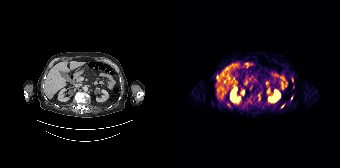
Technique: Paired axial CT (left) and PSMA PET (right), 68Ga-PSMA tracer. acquired on Siemens Biograph 64-4R TruePoint. PET matrix 168×168, 4.1 mm in-plane voxel size.
Findings: Coordinates are pixels of the whole 340×168 image, on the PET (right) panel. PSMA-avid tumor lesion bounding box (x0,y0,x1,y1): [258,94,260,99]. Small PSMA-avid foci (2 to 4 PET voxels across) near (center x, center y): (228, 104) (217, 76) (291, 97) (282, 106).